Two-panel axial: CT | PSMA PET, 18F tracer. Slice position z = -1322 mm.
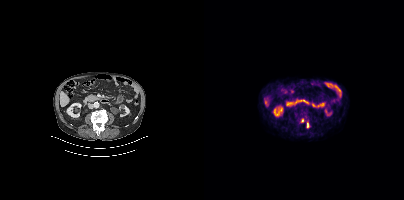
Coordinates are pixels of the whole 404×200 image, on the PET (right) panel. PSMA-avid tumor lesion bounding boxes:
| # | x0 | y0 | x1 | y1 |
|---|---|---|---|---|
| 1 | 307 | 122 | 309 | 127 |
Small PSMA-avid focus (2 to 4 PET voxels across) near (center x, center y): (302, 120).